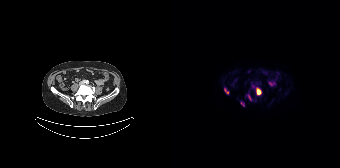
Paired axial CT (left) and PSMA PET (right), 18F-PSMA tracer. Coordinates are pixels of the whole 340×168 image, on the PET (right) panel. (showing 3 of 6 foci) PSMA-avid tumor lesion bounding box (x0,y0,x1,y1): [256,87,261,94]. Small PSMA-avid foci (2 to 4 PET voxels across) near (center x, center y): (227, 92) (249, 97).